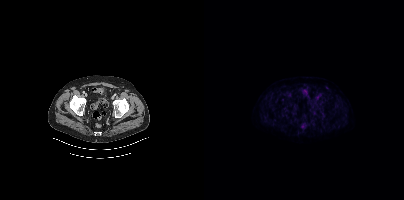
Two-panel axial: CT | PSMA PET, [18F]PSMA-1007 tracer. Acquired on Siemens Biograph mCT Flow 20. PET matrix 200×200, 4.1 mm in-plane voxel size. Coordinates are pixels of the whole 404×200 image, on the PET (right) panel. PSMA-avid tumor lesion bounding boxes (x0,y0,x1,y1): [317,102,321,107], [321,110,324,114].